Technique: Left: CT. Right: PSMA PET, same axial level, 18F tracer.
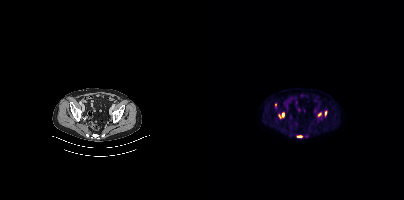
Findings: Coordinates are pixels of the whole 404×200 image, on the PET (right) panel. PSMA-avid tumor lesion bounding boxes (x0, y0)-(x1, y1): (279, 112)-(284, 118) / (296, 135)-(302, 137) / (318, 112)-(321, 116) / (325, 111)-(326, 116). Small PSMA-avid focus (2 to 4 PET voxels across) near (center x, center y): (275, 104).